Left: CT. Right: PSMA PET, same axial level, [18F]PSMA-1007 tracer. Slice 140 of 383. PET matrix 200×200, 4.1 mm in-plane voxel size.
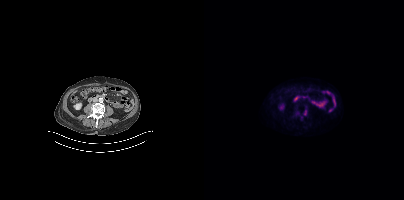
Coordinates are pixels of the whole 404×200 image, on the PET (right) panel. (showing 1 of 2 foci) PSMA-avid tumor lesion bounding box (x0,y0,x1,y1): [304,110,306,115].